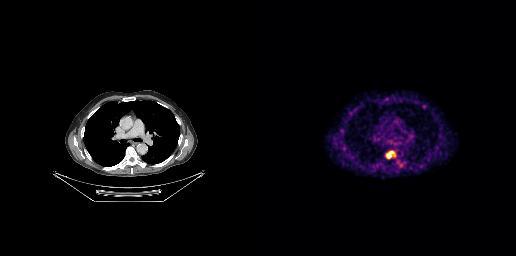
Left: CT. Right: PSMA PET, same axial level, 68Ga tracer. Acquired on GE Discovery 690. Slice 184 of 263. PET matrix 256×256, 2.7 mm in-plane voxel size.
Coordinates are pixels of the whole 516×256 image, on the PET (right) panel. PSMA-avid tumor lesion bounding boxes:
| # | x0 | y0 | x1 | y1 |
|---|---|---|---|---|
| 1 | 387 | 151 | 393 | 157 |